Paired axial CT (left) and PSMA PET (right), 18F-PSMA tracer. PET matrix 200×200, 4.1 mm in-plane voxel size.
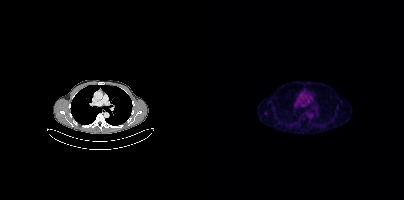
Coordinates are pixels of the whole 404×200 image, on the PET (right) panel. PSMA-avid tumor lesion bounding boxes:
| # | x0 | y0 | x1 | y1 |
|---|---|---|---|---|
| 1 | 264 | 111 | 267 | 115 |
Small PSMA-avid focus (2 to 4 PET voxels across) near (center x, center y): (337, 107).